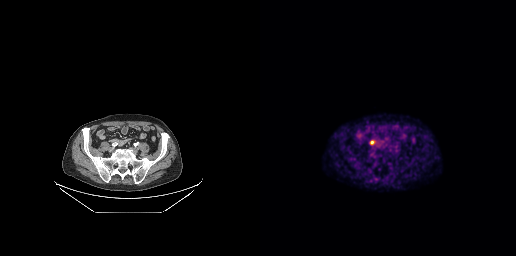
modality: PSMA PET/CT | tracer: [68Ga]Ga-PSMA-11 | view: axial
Coordinates are pixels of the whole 516×256 image, on the PET (right) panel. PSMA-avid tumor lesion bounding box (x0,y0,x1,y1): [370,140,374,144].